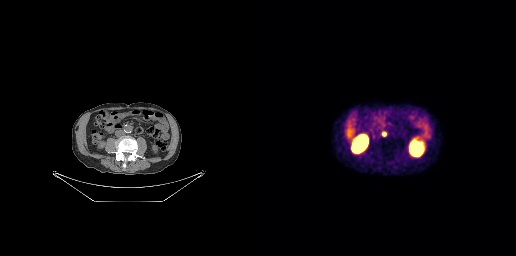
- Paired axial CT (left) and PSMA PET (right), [68Ga]Ga-PSMA-11 tracer
- slice 92 of 227
- PET matrix 256×256, 2.7 mm in-plane voxel size
Findings: Coordinates are pixels of the whole 516×256 image, on the PET (right) panel. Small PSMA-avid focus (2 to 4 PET voxels across) near (center x, center y): (384, 134).